Two-panel axial: CT | PSMA PET, 18F tracer.
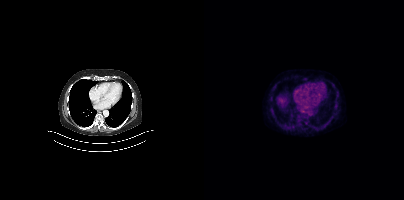
Negative for PSMA-avid disease on this slice.